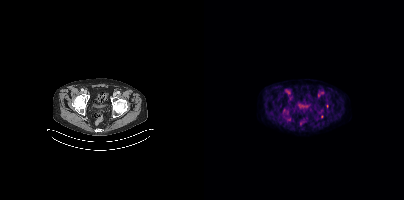
Coordinates are pixels of the whole 404×200 image, on the PET (right) panel. (showing 1 of 2 foci) Small PSMA-avid focus (2 to 4 PET voxels across) near (center x, center y): (283, 110).